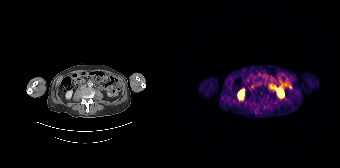
{"modality":"PSMA PET/CT","view":"axial","tracer":"[68Ga]Ga-PSMA-11","image_size":[340,168],"boxes_on":"pet_panel","coord_format":"x0,y0,x1,y1","psma_avid_lesions":false}